Technique: Paired axial CT (left) and PSMA PET (right), 18F tracer. PET matrix 200×200, 4.1 mm in-plane voxel size.
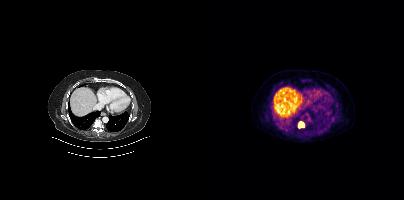
Findings: Coordinates are pixels of the whole 404×200 image, on the PET (right) panel. PSMA-avid tumor lesion bounding box (x1, y1, x2, y2): x1=298 y1=122 x2=304 y2=127.